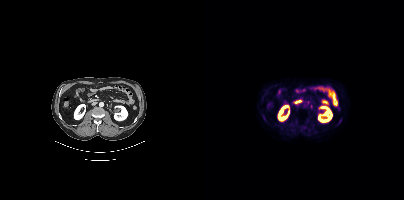
{"image_size":[404,200],"boxes_on":"pet_panel","coord_format":"x0,y0,x1,y1","psma_avid_lesions":false,"modality":"PSMA PET/CT","view":"axial","tracer":"18F"}